Two-panel axial: CT | PSMA PET, [18F]PSMA-1007 tracer. Slice position z = -1495 mm. PET matrix 168×168, 4.1 mm in-plane voxel size.
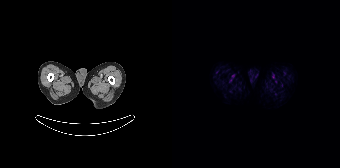
No tumor lesions annotated on this slice.